- Two-panel axial: CT | PSMA PET, 68Ga-PSMA tracer
- PET matrix 168×168, 4.1 mm in-plane voxel size
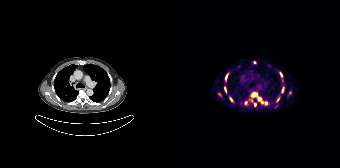
Findings: Coordinates are pixels of the whole 340×168 image, on the PET (right) panel. (showing 9 of 13 foci) PSMA-avid tumor lesion bounding boxes (x0,y0,x1,y1): [280,72,282,77] [282,88,283,92] [225,75,227,79] [225,87,226,91]. Small PSMA-avid foci (2 to 4 PET voxels across) near (center x, center y): (255, 93) (231, 99) (278, 100) (260, 98) (265, 102).